Two-panel axial: CT | PSMA PET, [18F]PSMA-1007 tracer. PET matrix 200×200, 4.1 mm in-plane voxel size.
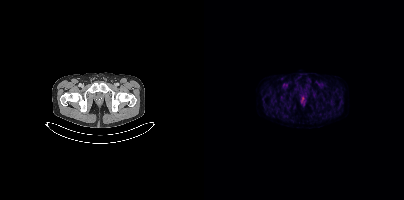
No PSMA-avid tumor lesions on this slice.